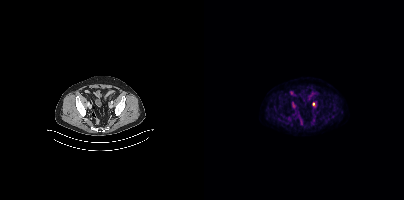
Coordinates are pixels of the whole 404×200 image, on the PET (right) panel. PSMA-avid tumor lesion bounding box (x0,y0,x1,y1): [282,115,291,122]. Small PSMA-avid focus (2 to 4 PET voxels across) near (center x, center y): (313, 104).